Paired axial CT (left) and PSMA PET (right), 68Ga-PSMA tracer. Acquired on Siemens Biograph mCT Flow 20. PET matrix 200×200, 4.1 mm in-plane voxel size.
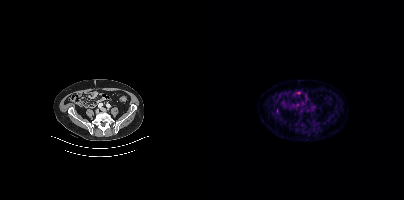
Coordinates are pixels of the whole 404×200 image, on the PET (right) panel. Small PSMA-avid focus (2 to 4 PET voxels across) near (center x, center y): (277, 111).